Technique: Paired axial CT (left) and PSMA PET (right), 18F-PSMA tracer. PET matrix 200×200, 4.1 mm in-plane voxel size.
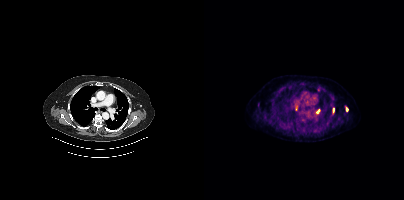
Findings: Coordinates are pixels of the whole 404×200 image, on the PET (right) panel. (showing 4 of 5 foci) PSMA-avid tumor lesion bounding boxes (x0, y0)-(x1, y1): (316, 109)-(319, 113) | (333, 108)-(334, 112). Small PSMA-avid foci (2 to 4 PET voxels across) near (center x, center y): (346, 109) | (318, 89).